modality: PSMA PET/CT | tracer: 18F | view: axial
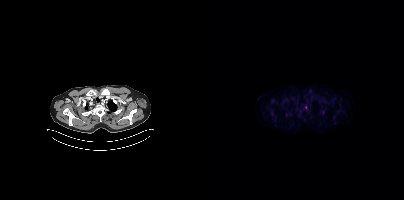
Coordinates are pixels of the whole 404×200 image, on the PET (right) panel. Small PSMA-avid foci (2 to 4 PET voxels across) near (center x, center y): (323, 112) (305, 107).